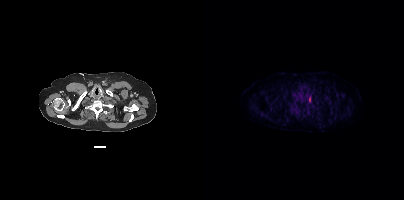
Coordinates are pixels of the whole 404×200 image, on the PET (right) panel. Small PSMA-avid foci (2 to 4 PET voxels across) near (center x, center y): (295, 109) / (293, 93) / (329, 103) / (320, 119).